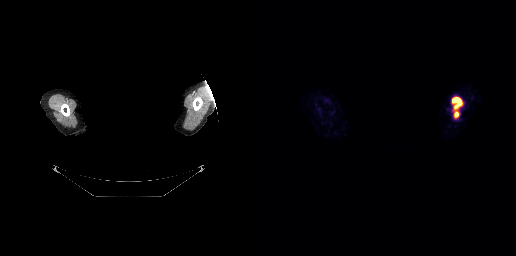
Findings: Coordinates are pixels of the whole 516×256 image, on the PET (right) panel. PSMA-avid tumor lesion bounding box (x1, y1, x2, y2): x1=452 y1=97 x2=462 y2=117.
Technique: Paired axial CT (left) and PSMA PET (right), 68Ga-PSMA tracer.
Note: Facial anatomy redacted by setting a rectangular region of the head to black.